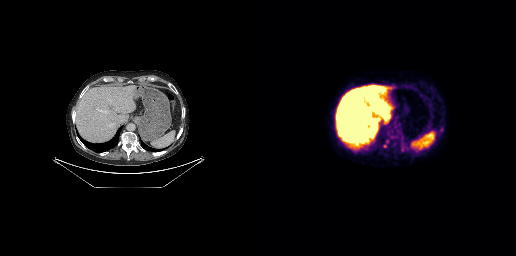
modality: PSMA PET/CT | tracer: 18F-PSMA | view: axial
Coordinates are pixels of the whole 516×256 image, on the PET (right) panel. (showing 3 of 4 foci) PSMA-avid tumor lesion bounding box (x0, y0)-(x1, y1): (370, 91)-(374, 95). Small PSMA-avid foci (2 to 4 PET voxels across) near (center x, center y): (385, 146) | (441, 129).